Two-panel axial: CT | PSMA PET, 18F tracer. Slice position z = -456 mm.
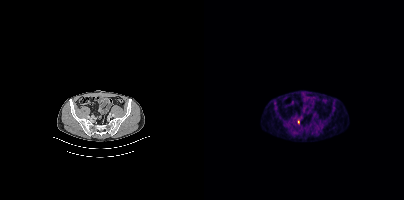
Coordinates are pixels of the whole 404×200 image, on the PET (right) panel. Small PSMA-avid focus (2 to 4 PET voxels across) near (center x, center y): (298, 121).